- Two-panel axial: CT | PSMA PET, 18F tracer
- acquired on Siemens Biograph mCT Flow 20
- PET matrix 200×200, 4.1 mm in-plane voxel size
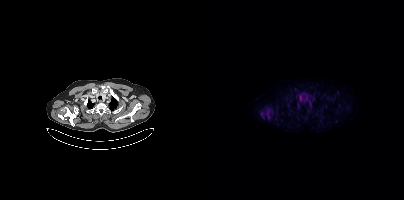
Findings: This slice has no annotated PSMA-avid lesion.